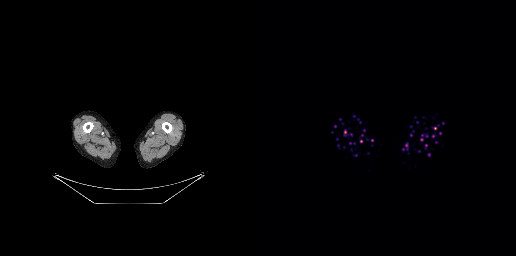
{"modality":"PSMA PET/CT","view":"axial","tracer":"68Ga","image_size":[516,256],"boxes_on":"pet_panel","coord_format":"x0,y0,x1,y1","psma_avid_lesions":false}